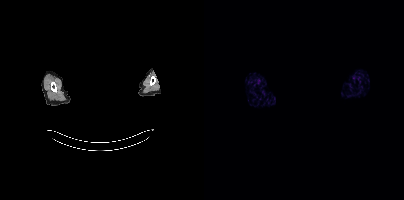
Technique: Paired axial CT (left) and PSMA PET (right), 68Ga-PSMA tracer. acquired on Siemens Biograph mCT Flow 20. PET matrix 200×200, 4.1 mm in-plane voxel size.
Note: Head region blanked for anonymization (face removed).
Findings: Negative for PSMA-avid disease on this slice.